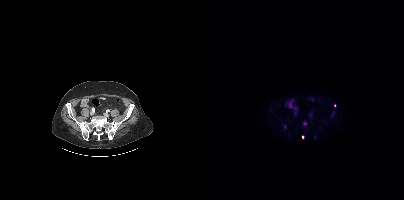
{"image_size":[404,200],"boxes_on":"pet_panel","coord_format":"x0,y0,x1,y1","partial":true,"lesion_bboxes":[],"small_foci_centers":[[302,137]],"modality":"PSMA PET/CT","view":"axial","tracer":"18F"}